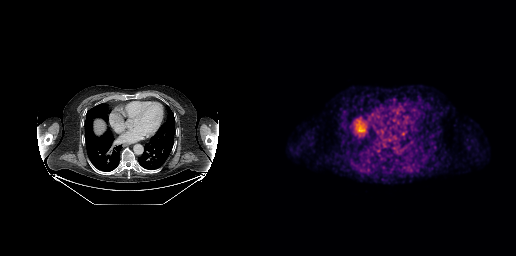
{"modality":"PSMA PET/CT","view":"axial","tracer":"[18F]PSMA-1007","image_size":[516,256],"boxes_on":"pet_panel","coord_format":"x0,y0,x1,y1","psma_avid_lesions":false}